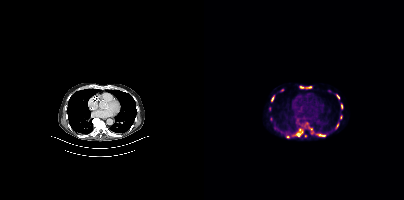
Coordinates are pixels of the whole 404×200 image, on the PET (right) panel. (showing 13 of 14 foci) PSMA-avid tumor lesion bounding boxes (x0, y0)-(x1, y1): (293, 128)-(303, 136) | (299, 85)-(312, 89) | (317, 134)-(325, 136) | (271, 95)-(274, 101) | (336, 94)-(339, 99) | (341, 103)-(343, 109) | (340, 115)-(342, 119) | (336, 123)-(338, 128). Small PSMA-avid foci (2 to 4 PET voxels across) near (center x, center y): (310, 128) | (282, 90) | (306, 123) | (312, 132) | (305, 135).
modality: PSMA PET/CT | tracer: [18F]PSMA-1007 | view: axial